Technique: Left: CT. Right: PSMA PET, same axial level, 18F tracer. acquired on GE Discovery 690. PET matrix 256×256, 2.7 mm in-plane voxel size.
Note: Facial anatomy redacted by setting a rectangular region of the head to black.
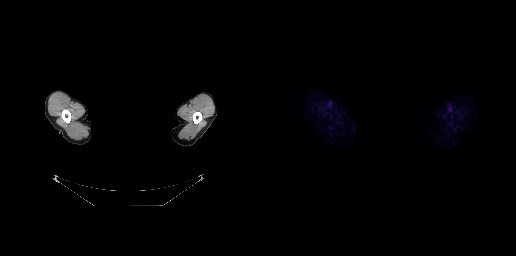
Findings: This slice has no annotated PSMA-avid lesion.